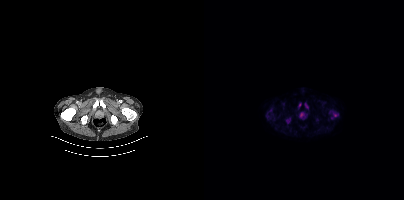
{"image_size":[404,200],"boxes_on":"pet_panel","coord_format":"x0,y0,x1,y1","lesion_bboxes":[[329,110,338,119],[286,118,290,123]],"small_foci_centers":[[301,114],[306,105],[299,104]],"modality":"PSMA PET/CT","view":"axial","tracer":"18F-PSMA"}